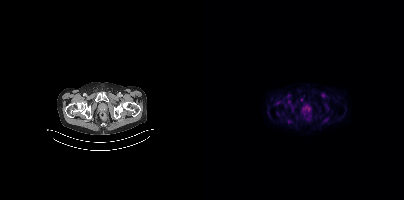
modality: PSMA PET/CT | tracer: 18F-PSMA | view: axial | PET matrix: 200×200
Coordinates are pixels of the whole 404×200 image, on the PET (right) panel. Small PSMA-avid focus (2 to 4 PET voxels across) near (center x, center y): (301, 99).